Two-panel axial: CT | PSMA PET, 18F tracer. Acquired on Siemens Biograph mCT Flow 20. PET matrix 200×200, 4.1 mm in-plane voxel size.
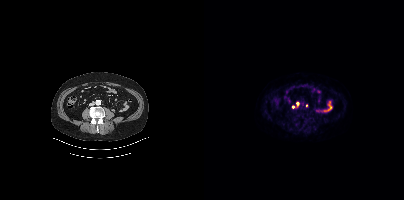
Coordinates are pixels of the whole 404×200 image, on the PET (right) panel. (showing 2 of 3 foci) Small PSMA-avid foci (2 to 4 PET voxels across) near (center x, center y): (297, 103); (292, 106).